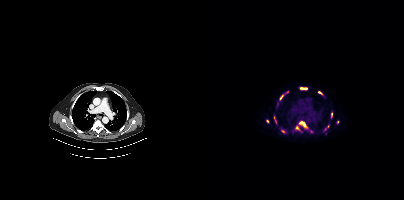
Paired axial CT (left) and PSMA PET (right), [18F]PSMA-1007 tracer. Acquired on Siemens Biograph mCT Flow 20.
Coordinates are pixels of the whole 404×200 image, on the PET (right) panel. PSMA-avid tumor lesion bounding boxes (partial; 7 more foci not listed):
| # | x0 | y0 | x1 | y1 |
|---|---|---|---|---|
| 1 | 299 | 121 | 306 | 128 |
| 2 | 300 | 88 | 307 | 89 |
Small PSMA-avid foci (2 to 4 PET voxels across) near (center x, center y): (297, 127); (281, 97); (331, 114); (267, 121).